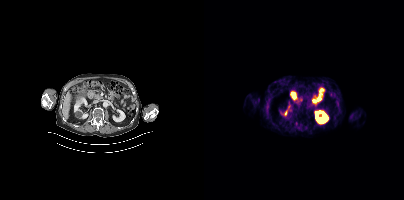
{"image_size":[404,200],"boxes_on":"pet_panel","coord_format":"x0,y0,x1,y1","psma_avid_lesions":false,"modality":"PSMA PET/CT","view":"axial","tracer":"18F"}